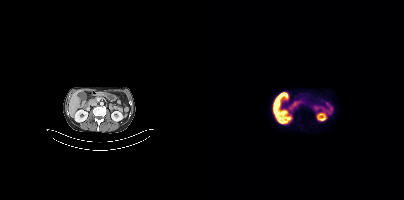
Findings: No tumor lesions annotated on this slice.
Technique: Left: CT. Right: PSMA PET, same axial level, [18F]PSMA-1007 tracer. acquired on Siemens Biograph mCT Flow 20.